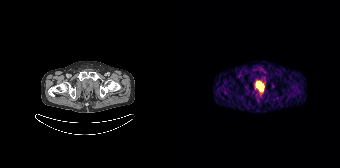
Findings: Only PSMA-avid lesion pieces thinner than 2 PET voxels on this slice (not listed).
Technique: Two-panel axial: CT | PSMA PET, 68Ga tracer. slice 28 of 165.